Technique: Paired axial CT (left) and PSMA PET (right), [68Ga]Ga-PSMA-11 tracer. acquired on Siemens Biograph 64-4R TruePoint. slice 59 of 195. PET matrix 168×168, 4.1 mm in-plane voxel size.
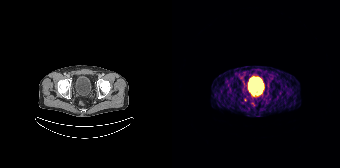
Findings: Coordinates are pixels of the whole 340×168 image, on the PET (right) panel. Small PSMA-avid focus (2 to 4 PET voxels across) near (center x, center y): (245, 99).